- head region blanked for anonymization (face removed)
- Left: CT. Right: PSMA PET, same axial level, 18F tracer
- acquired on Siemens Biograph mCT Flow 20
- slice 433 of 435
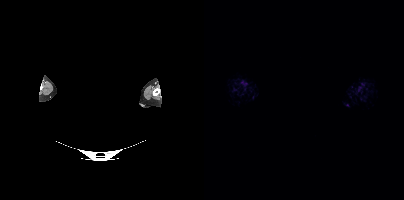
Findings: This slice has no annotated PSMA-avid lesion.